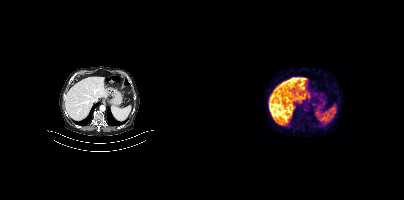
This slice has no annotated PSMA-avid lesion.